Technique: Two-panel axial: CT | PSMA PET, 18F-PSMA tracer.
Note: Head region blanked for anonymization (face removed).
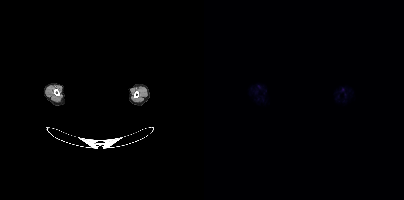
Findings: No PSMA-avid tumor lesions on this slice.